Two-panel axial: CT | PSMA PET, 68Ga tracer. PET matrix 256×256, 2.7 mm in-plane voxel size.
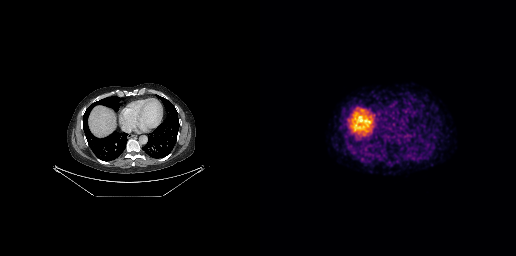
This slice has no annotated PSMA-avid lesion.